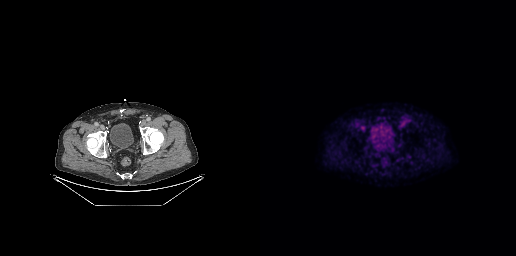
Findings: No PSMA-avid tumor lesions on this slice.
Technique: Two-panel axial: CT | PSMA PET, 18F tracer. acquired on GE Discovery 690.